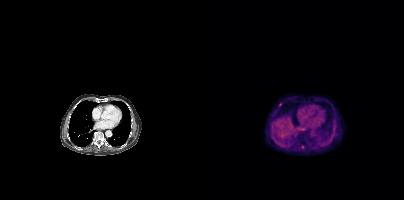
Coordinates are pixels of the whole 404×200 image, on the PET (right) panel. Small PSMA-avid foci (2 to 4 PET voxels across) near (center x, center y): (302, 146); (280, 104).
modality: PSMA PET/CT | tracer: [18F]PSMA-1007 | view: axial | PET matrix: 200×200